- Left: CT. Right: PSMA PET, same axial level, 18F tracer
- PET matrix 200×200, 4.1 mm in-plane voxel size
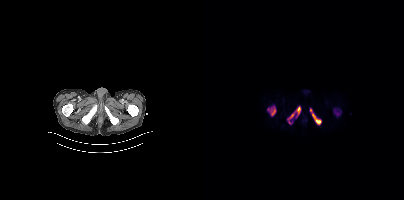
Findings: Coordinates are pixels of the whole 404×200 image, on the PET (right) panel. PSMA-avid tumor lesion bounding boxes (x1, y1, x2, y2): x1=267 y1=106 x2=276 y2=115 / x1=310 y1=108 x2=321 y2=124 / x1=296 y1=106 x2=300 y2=114 / x1=288 y1=112 x2=294 y2=119. Small PSMA-avid focus (2 to 4 PET voxels across) near (center x, center y): (289, 122).